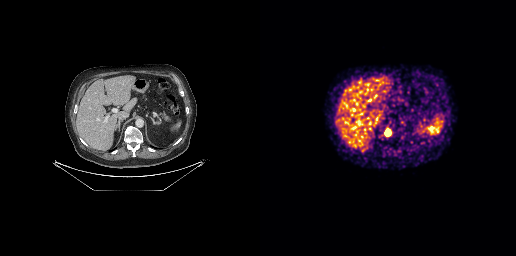
Coordinates are pixels of the whole 516×256 image, on the PET (right) panel. PSMA-avid tumor lesion bounding boxes:
| # | x0 | y0 | x1 | y1 |
|---|---|---|---|---|
| 1 | 385 | 129 | 390 | 135 |
Left: CT. Right: PSMA PET, same axial level, 68Ga-PSMA tracer. Acquired on GE Discovery 690.